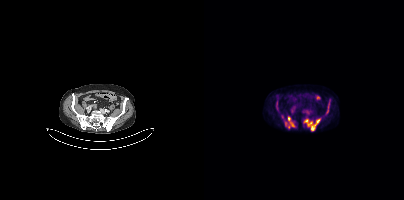
{"modality":"PSMA PET/CT","view":"axial","tracer":"18F-PSMA","image_size":[404,200],"boxes_on":"pet_panel","coord_format":"x0,y0,x1,y1","lesion_bboxes":[[304,119,319,130],[288,116,294,126],[326,102,329,113]],"small_foci_centers":[[285,123],[288,127]]}